Two-panel axial: CT | PSMA PET, [68Ga]Ga-PSMA-11 tracer.
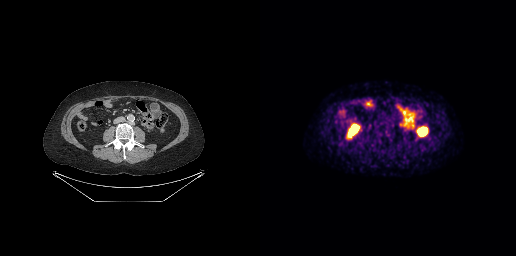
This slice has no annotated PSMA-avid lesion.